A rectangle over the head was blacked out to remove identifiable facial features.
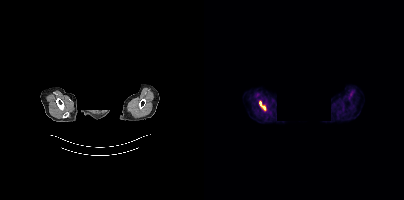
Coordinates are pixels of the whole 404×200 image, on the PET (right) panel. PSMA-avid tumor lesion bounding box (x1, y1, x2, y2): x1=259 y1=101 x2=265 y2=109.